Paired axial CT (left) and PSMA PET (right), 68Ga-PSMA tracer. PET matrix 168×168, 4.1 mm in-plane voxel size.
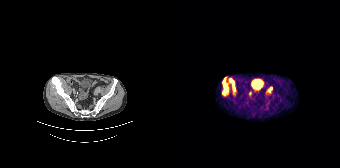
Coordinates are pixels of the whole 340×168 image, on the PET (right) panel. PSMA-avid tumor lesion bounding boxes:
| # | x0 | y0 | x1 | y1 |
|---|---|---|---|---|
| 1 | 222 | 77 | 228 | 95 |
| 2 | 229 | 78 | 235 | 93 |
| 3 | 266 | 87 | 272 | 93 |
Small PSMA-avid focus (2 to 4 PET voxels across) near (center x, center y): (250, 93).